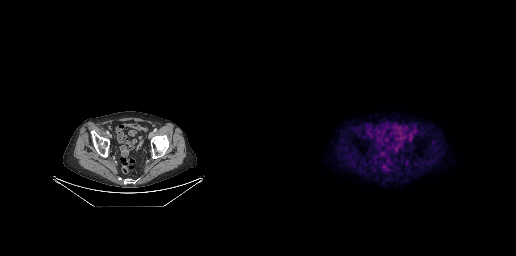
modality: PSMA PET/CT | tracer: [18F]PSMA-1007 | view: axial
Negative for PSMA-avid disease on this slice.